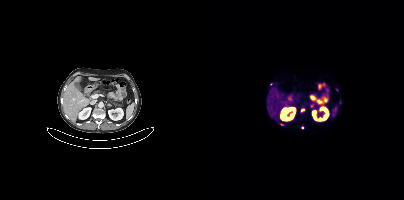
modality: PSMA PET/CT | tracer: 68Ga-PSMA | view: axial | PET matrix: 200×200
Coordinates are pixels of the whole 404×200 image, on the PET (right) panel. Small PSMA-avid foci (2 to 4 PET voxels across) near (center x, center y): (281, 124) (303, 109) (302, 127) (270, 83) (336, 89) (271, 116).